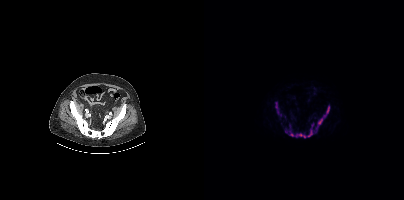
Findings: Coordinates are pixels of the whole 404×200 image, on the PET (right) panel. (showing 4 of 6 foci) PSMA-avid tumor lesion bounding boxes (x0,y0,x1,y1): [289,123,313,138]; [314,105,329,132]; [275,102,278,113]. Small PSMA-avid focus (2 to 4 PET voxels across) near (center x, center y): (286, 131).
- Paired axial CT (left) and PSMA PET (right), 18F-PSMA tracer
- acquired on Siemens Biograph mCT Flow 20
- slice 108 of 423